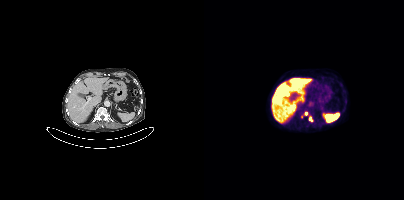
Left: CT. Right: PSMA PET, same axial level, 18F-PSMA tracer. Slice 212 of 401.
Coordinates are pixels of the whole 404×200 image, on the PET (right) panel. PSMA-avid tumor lesion bounding boxes (partial; 1 more focus not listed):
| # | x0 | y0 | x1 | y1 |
|---|---|---|---|---|
| 1 | 309 | 116 | 312 | 121 |
Small PSMA-avid focus (2 to 4 PET voxels across) near (center x, center y): (305, 113).